modality: PSMA PET/CT | tracer: [18F]PSMA-1007 | view: axial
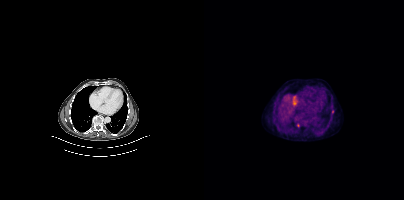
Coordinates are pixels of the whole 404×200 image, on the PET (right) panel. Small PSMA-avid foci (2 to 4 PET voxels across) near (center x, center y): (332, 111); (298, 125).